- Two-panel axial: CT | PSMA PET, 18F tracer
- slice position z = -854 mm
- PET matrix 200×200, 4.1 mm in-plane voxel size
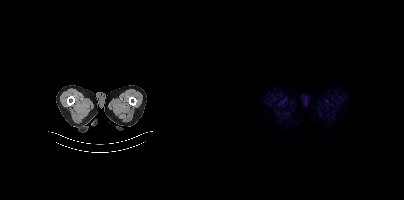
Findings: This slice has no annotated PSMA-avid lesion.